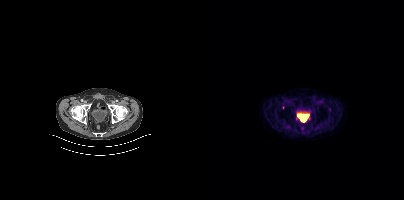
modality: PSMA PET/CT | tracer: [18F]PSMA-1007 | view: axial
Coordinates are pixels of the whole 404×200 image, on the PET (right) panel. Small PSMA-avid focus (2 to 4 PET voxels across) near (center x, center y): (283, 107).